Left: CT. Right: PSMA PET, same axial level, [18F]PSMA-1007 tracer. Acquired on Siemens Biograph mCT Flow 20. PET matrix 200×200, 4.1 mm in-plane voxel size.
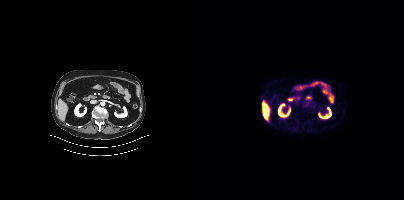
Negative for PSMA-avid disease on this slice.